- Two-panel axial: CT | PSMA PET, 18F-PSMA tracer
- acquired on Siemens Biograph mCT Flow 20
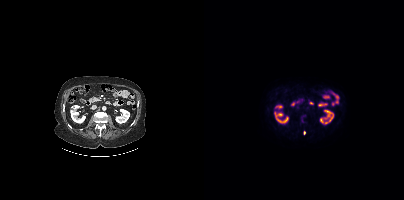
Findings: Only PSMA-avid lesion pieces thinner than 2 PET voxels on this slice (not listed).